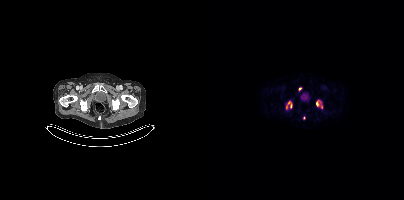
Coordinates are pixels of the whole 404×200 image, on the PET (right) panel. (showing 6 of 7 foci) PSMA-avid tumor lesion bounding box (x1, y1, x2, y2): x1=316 y1=100 x2=318 y2=106. Small PSMA-avid foci (2 to 4 PET voxels across) near (center x, center y): (300, 89) | (290, 105) | (321, 107) | (289, 102) | (286, 107).